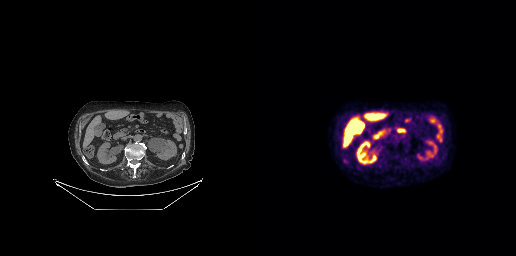
{"modality":"PSMA PET/CT","view":"axial","tracer":"18F","image_size":[516,256],"boxes_on":"pet_panel","coord_format":"x0,y0,x1,y1","partial":true,"lesion_bboxes":[]}